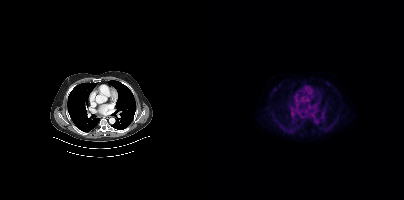
modality: PSMA PET/CT | tracer: 18F-PSMA | view: axial | PET matrix: 200×200
Negative for PSMA-avid disease on this slice.